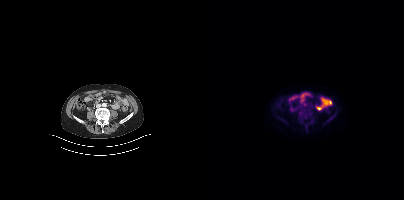
- Two-panel axial: CT | PSMA PET, 18F tracer
- slice 146 of 401
- PET matrix 200×200, 4.1 mm in-plane voxel size
Findings: Coordinates are pixels of the whole 404×200 image, on the PET (right) panel. Small PSMA-avid focus (2 to 4 PET voxels across) near (center x, center y): (304, 104).